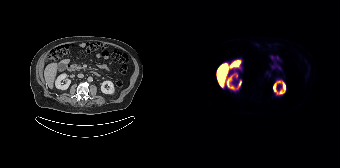
Findings: Negative for PSMA-avid disease on this slice.
Technique: Paired axial CT (left) and PSMA PET (right), [18F]PSMA-1007 tracer. PET matrix 168×168, 4.1 mm in-plane voxel size.